modality: PSMA PET/CT | tracer: 18F | view: axial | PET matrix: 200×200
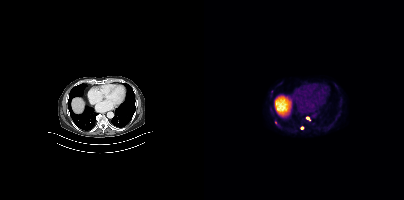
Coordinates are pixels of the whole 404×200 image, on the PET (right) panel. Small PSMA-avid foci (2 to 4 PET voxels across) near (center x, center y): (275, 122) (307, 117) (301, 127).